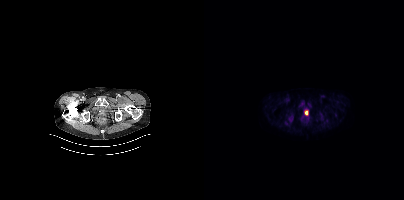
modality: PSMA PET/CT | tracer: [18F]PSMA-1007 | view: axial
Coordinates are pixels of the whole 404×200 image, on the PET (right) panel. PSMA-avid tumor lesion bounding box (x0,y0,x1,y1): [305,110,308,114].